Paired axial CT (left) and PSMA PET (right), 18F-PSMA tracer. Acquired on Siemens Biograph mCT Flow 20. PET matrix 200×200, 4.1 mm in-plane voxel size.
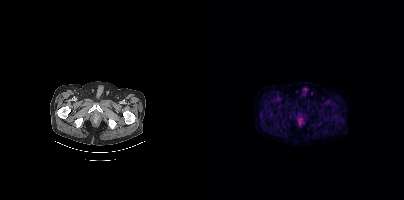
Negative for PSMA-avid disease on this slice.